An anonymization step blacked out a rectangle over the head in this scan.
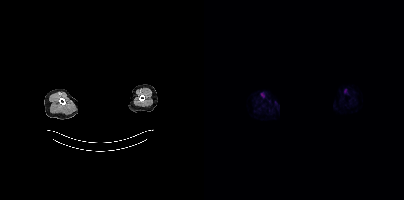
Negative for PSMA-avid disease on this slice.